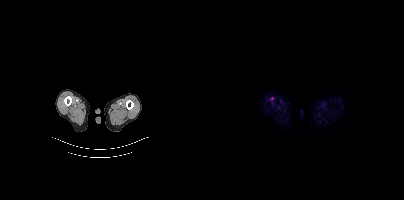
Left: CT. Right: PSMA PET, same axial level, [18F]PSMA-1007 tracer. Acquired on Siemens Biograph mCT Flow 20. Slice 9 of 411. Only PSMA-avid lesion pieces thinner than 2 PET voxels on this slice (not listed).